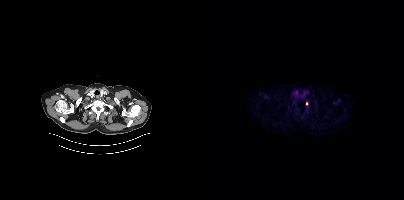
modality: PSMA PET/CT | tracer: 18F | view: axial | PET matrix: 200×200
Coordinates are pixels of the whole 404×200 image, on the PET (right) panel. Small PSMA-avid focus (2 to 4 PET voxels across) near (center x, center y): (306, 103).